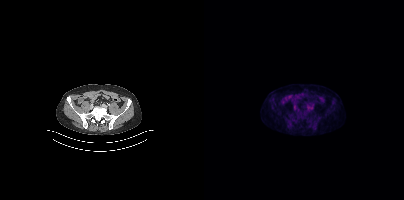
Left: CT. Right: PSMA PET, same axial level, [18F]PSMA-1007 tracer. Acquired on Siemens Biograph mCT Flow 20. No PSMA-avid tumor lesions on this slice.